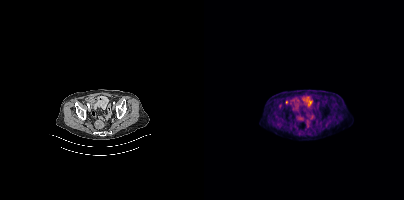
Left: CT. Right: PSMA PET, same axial level, [18F]PSMA-1007 tracer. Slice 101 of 397. PET matrix 200×200, 4.1 mm in-plane voxel size. No tumor lesions annotated on this slice.